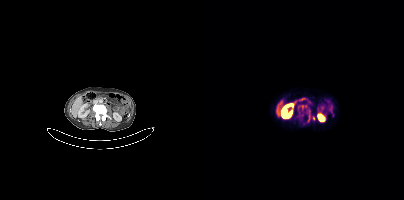
{"modality":"PSMA PET/CT","view":"axial","tracer":"68Ga","image_size":[404,200],"boxes_on":"pet_panel","coord_format":"x0,y0,x1,y1","lesion_bboxes":[[308,112,310,122],[312,116,315,120]]}